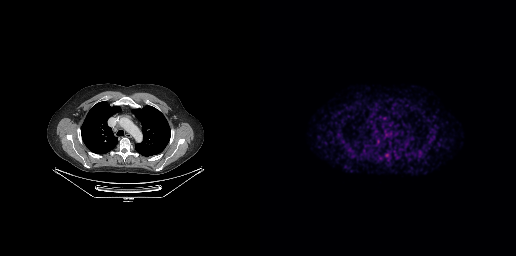
modality: PSMA PET/CT | tracer: 68Ga | view: axial
No tumor lesions annotated on this slice.